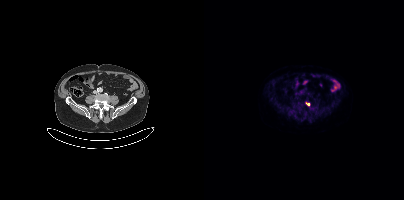
Findings: Coordinates are pixels of the whole 404×200 image, on the PET (right) panel. Small PSMA-avid focus (2 to 4 PET voxels across) near (center x, center y): (308, 104).
Technique: Left: CT. Right: PSMA PET, same axial level, 18F tracer. acquired on Siemens Biograph mCT Flow 20. PET matrix 200×200, 4.1 mm in-plane voxel size.